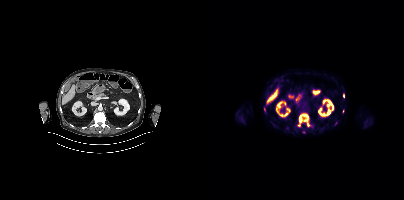
{"image_size":[404,200],"boxes_on":"pet_panel","coord_format":"x0,y0,x1,y1","partial":true,"lesion_bboxes":[[299,114,309,126]],"small_foci_centers":[[343,95],[264,109],[299,125],[335,123]],"modality":"PSMA PET/CT","view":"axial","tracer":"18F"}